modality: PSMA PET/CT | tracer: 18F-PSMA | view: axial
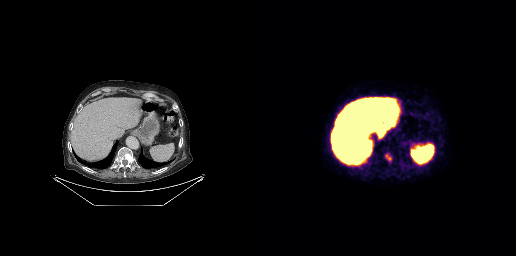
Coordinates are pixels of the whole 516×256 image, on the PET (right) panel. PSMA-avid tumor lesion bounding box (x0,y0,x1,y1): [385,153,391,162].